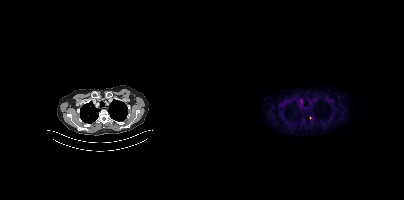
Coordinates are pixels of the whole 404×200 image, on the PET (right) panel. Small PSMA-avid focus (2 to 4 PET voxels across) near (center x, center y): (310, 117). Two-panel axial: CT | PSMA PET, 18F tracer. Slice 333 of 423.